Paired axial CT (left) and PSMA PET (right), [18F]PSMA-1007 tracer. Slice position z = -893 mm.
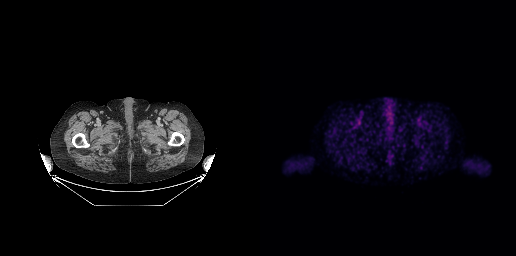
No tumor lesions annotated on this slice.